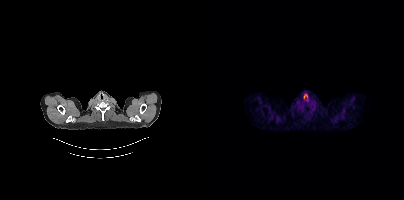
Negative for PSMA-avid disease on this slice.